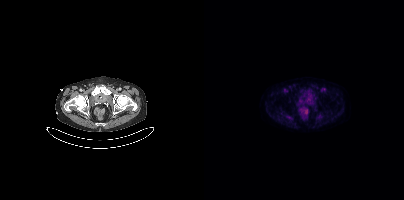
Negative for PSMA-avid disease on this slice.